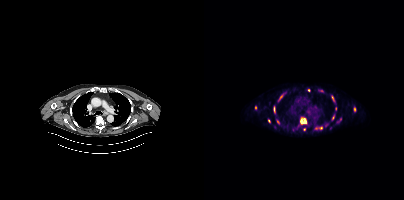
Left: CT. Right: PSMA PET, same axial level, 18F-PSMA tracer. Slice position z = -1000 mm. Coordinates are pixels of the whole 404×200 image, on the PET (right) panel. (showing 13 of 18 foci) PSMA-avid tumor lesion bounding boxes (x0,y0,x1,y1): [300,118,306,124], [278,94,283,101], [332,96,334,101], [354,107,355,111]. Small PSMA-avid foci (2 to 4 PET voxels across) near (center x, center y): (320, 128), (333, 117), (315, 107), (269, 121), (321, 90), (255, 107), (277, 121), (308, 90), (304, 129).